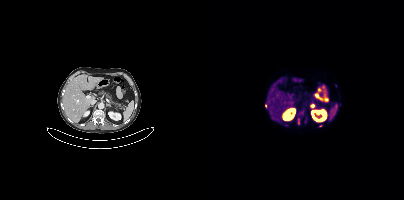
Coordinates are pixels of the whole 404×200 image, on the PET (right) panel. PSMA-avid tumor lesion bounding boxes (x0, y0)-(x1, y1): (298, 118)-(299, 124) | (304, 118)-(307, 123). Small PSMA-avid foci (2 to 4 PET voxels across) near (center x, center y): (320, 125) | (265, 106) | (271, 118). Left: CT. Right: PSMA PET, same axial level, 68Ga tracer.